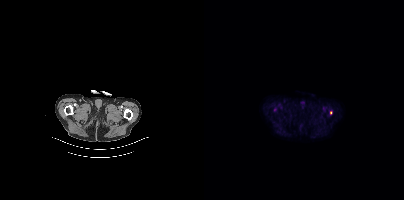
Coordinates are pixels of the whole 404×200 image, on the PET (right) panel. Small PSMA-avid focus (2 to 4 PET voxels across) near (center x, center y): (331, 112).
modality: PSMA PET/CT | tracer: [18F]PSMA-1007 | view: axial | PET matrix: 200×200